modality: PSMA PET/CT | tracer: 68Ga | view: axial | PET matrix: 200×200
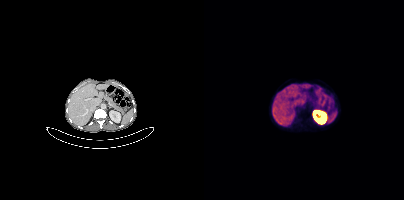
This slice has no annotated PSMA-avid lesion.